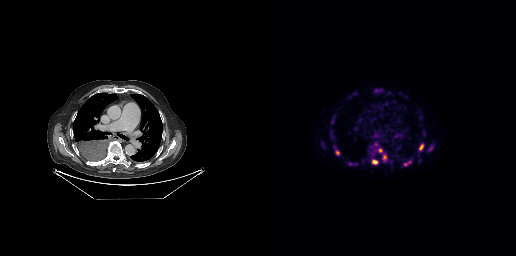
Coordinates are pixels of the whole 516×256 image, on the PET (right) panel. PSMA-avid tumor lesion bounding boxes (partial; 1 more focus not listed):
| # | x0 | y0 | x1 | y1 |
|---|---|---|---|---|
| 1 | 334 | 146 | 340 | 155 |
| 2 | 372 | 159 | 378 | 164 |
| 3 | 348 | 162 | 356 | 165 |
| 4 | 419 | 144 | 423 | 150 |
| 5 | 383 | 154 | 386 | 160 |
| 6 | 378 | 148 | 382 | 152 |
Small PSMA-avid foci (2 to 4 PET voxels across) near (center x, center y): (405, 164); (409, 161).
Left: CT. Right: PSMA PET, same axial level, 18F-PSMA tracer. Acquired on GE Discovery 690.